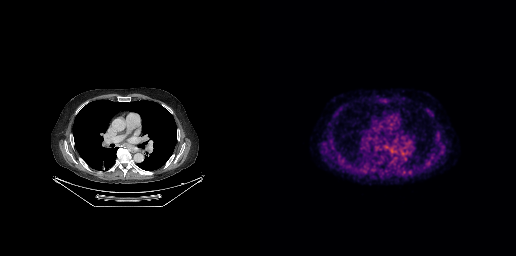
{"modality":"PSMA PET/CT","view":"axial","tracer":"18F-PSMA","image_size":[516,256],"boxes_on":"pet_panel","coord_format":"x0,y0,x1,y1","psma_avid_lesions":false}